Technique: Left: CT. Right: PSMA PET, same axial level, 68Ga tracer.
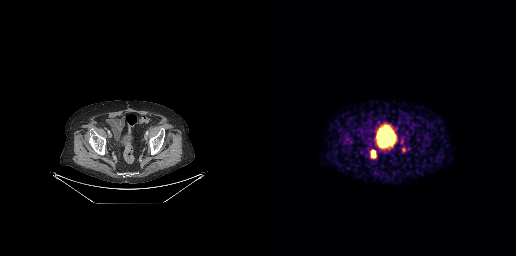
Findings: Coordinates are pixels of the whole 516×256 image, on the PET (right) panel. PSMA-avid tumor lesion bounding box (x0, y0)-(x1, y1): (372, 152)-(374, 156). Small PSMA-avid focus (2 to 4 PET voxels across) near (center x, center y): (403, 149).